modality: PSMA PET/CT | tracer: 18F-PSMA | view: axial
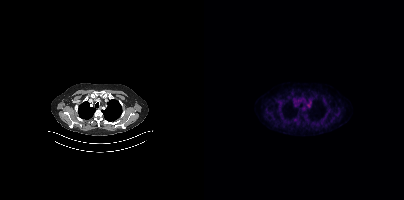
Negative for PSMA-avid disease on this slice.